modality: PSMA PET/CT | tracer: 68Ga-PSMA | view: axial | PET matrix: 168×168
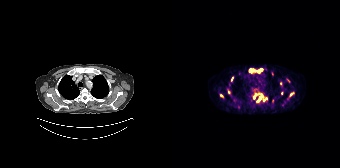
Coordinates are pixels of the whole 340×168 image, on the PET (right) panel. (showing 10 of 13 foci) PSMA-avid tumor lesion bounding boxes (x0, y0)-(x1, y1): (249, 69)-(255, 72) / (257, 69)-(262, 72) / (257, 97)-(260, 102). Small PSMA-avid foci (2 to 4 PET voxels across) near (center x, center y): (232, 78) / (254, 97) / (290, 94) / (261, 95) / (221, 95) / (266, 98) / (288, 80).